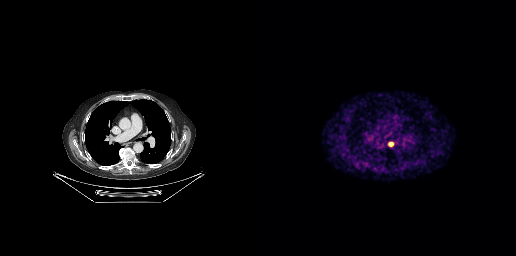
Coordinates are pixels of the whole 516×256 image, on the PET (right) panel. Small PSMA-avid focus (2 to 4 PET voxels across) near (center x, center y): (390, 143). Paired axial CT (left) and PSMA PET (right), [68Ga]Ga-PSMA-11 tracer. Acquired on GE Discovery 690. Slice position z = -386 mm.